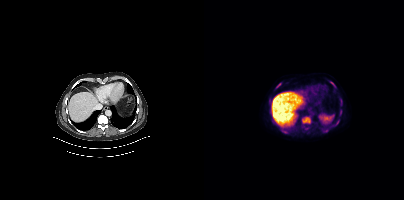
- Left: CT. Right: PSMA PET, same axial level, [18F]PSMA-1007 tracer
Findings: Coordinates are pixels of the whole 404×200 image, on the PET (right) panel. PSMA-avid tumor lesion bounding boxes (x1, y1, x2, y2): x1=302 y1=117 x2=310 y2=123; x1=281 y1=130 x2=288 y2=133; x1=333 y1=120 x2=339 y2=126; x1=330 y1=81 x2=335 y2=87; x1=276 y1=83 x2=281 y2=88; x1=340 y1=110 x2=341 y2=115. Small PSMA-avid foci (2 to 4 PET voxels across) near (center x, center y): (326, 130); (341, 103).